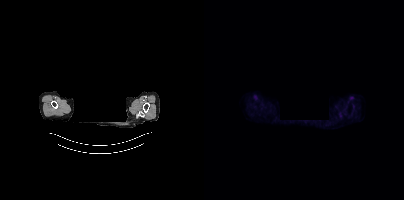
The head region is masked for de-identification. Two-panel axial: CT | PSMA PET, 18F-PSMA tracer. PET matrix 200×200, 4.1 mm in-plane voxel size. This slice has no annotated PSMA-avid lesion.